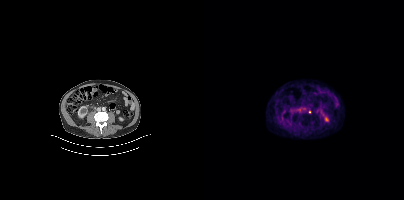
Left: CT. Right: PSMA PET, same axial level, 18F-PSMA tracer. Acquired on Siemens Biograph mCT Flow 20. Only PSMA-avid lesion pieces thinner than 2 PET voxels on this slice (not listed).